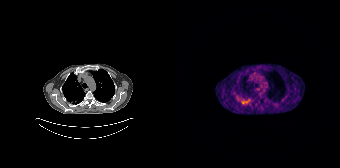
Coordinates are pixels of the whole 340×168 image, on the PET (right) panel. PSMA-avid tumor lesion bounding box (x0, y0)-(x1, y1): (242, 99)-(247, 104).